- Two-panel axial: CT | PSMA PET, 18F-PSMA tracer
- acquired on GE Discovery 690
- slice 102 of 299
- PET matrix 256×256, 2.7 mm in-plane voxel size
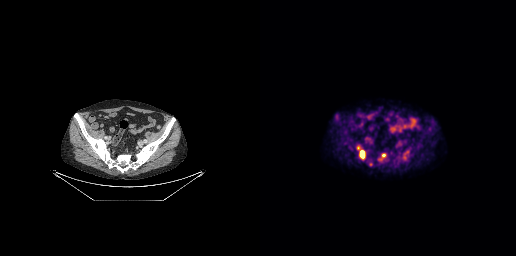
Findings: Coordinates are pixels of the whole 516×256 image, on the PET (right) panel. PSMA-avid tumor lesion bounding box (x0,y0,x1,y1): [357,146,365,158]. Small PSMA-avid foci (2 to 4 PET voxels across) near (center x, center y): (383, 155), (379, 159).